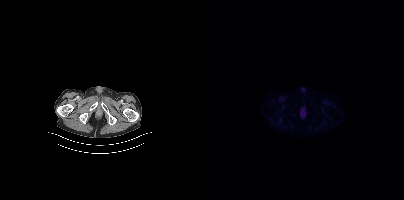
No PSMA-avid tumor lesions on this slice.